Two-panel axial: CT | PSMA PET, 18F tracer. Slice 52 of 165. PET matrix 168×168, 4.1 mm in-plane voxel size.
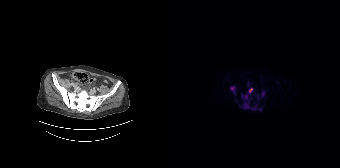
Coordinates are pixels of the whole 340×168 image, on the PET (right) panel. PSMA-avid tumor lesion bounding boxes (partial; 3 more foci not listed):
| # | x0 | y0 | x1 | y1 |
|---|---|---|---|---|
| 1 | 230 | 86 | 235 | 94 |
| 2 | 243 | 102 | 249 | 108 |
| 3 | 261 | 91 | 265 | 96 |
| 4 | 248 | 88 | 252 | 93 |
| 5 | 245 | 95 | 247 | 99 |
Small PSMA-avid foci (2 to 4 PET voxels across) near (center x, center y): (240, 106); (254, 108).